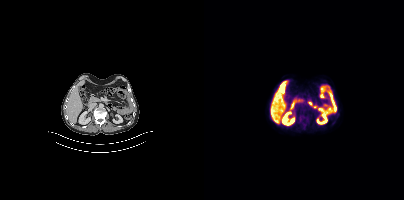
Left: CT. Right: PSMA PET, same axial level, [18F]PSMA-1007 tracer. Acquired on Siemens Biograph mCT Flow 20. Slice position z = -510 mm. PET matrix 200×200, 4.1 mm in-plane voxel size. No PSMA-avid tumor lesions on this slice.